de-identification: face masked with black rectangle | modality: PSMA PET/CT | tracer: [18F]PSMA-1007 | view: axial | PET matrix: 200×200
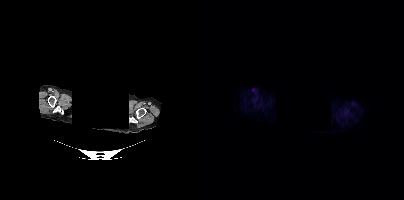
Negative for PSMA-avid disease on this slice.